modality: PSMA PET/CT | tracer: [68Ga]Ga-PSMA-11 | view: axial
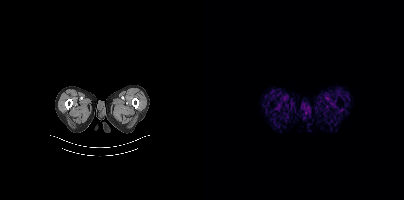
This slice has no annotated PSMA-avid lesion.